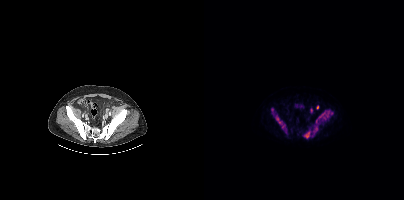
{"modality":"PSMA PET/CT","view":"axial","tracer":"[18F]PSMA-1007","image_size":[404,200],"boxes_on":"pet_panel","coord_format":"x0,y0,x1,y1","partial":true,"lesion_bboxes":[[316,110,332,123],[304,132,310,138],[276,117,280,123]],"small_foci_centers":[[317,107],[282,126]]}